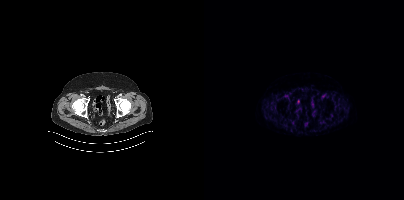
Technique: Two-panel axial: CT | PSMA PET, [18F]PSMA-1007 tracer. slice 81 of 433. PET matrix 200×200, 4.1 mm in-plane voxel size.
Findings: No tumor lesions annotated on this slice.